- Left: CT. Right: PSMA PET, same axial level, 18F-PSMA tracer
- PET matrix 200×200, 4.1 mm in-plane voxel size
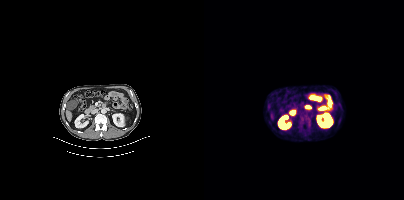
Findings: Coordinates are pixels of the whole 404×200 image, on the PET (right) panel. PSMA-avid tumor lesion bounding box (x0, y0)-(x1, y1): (299, 115)-(311, 127). Small PSMA-avid focus (2 to 4 PET voxels across) near (center x, center y): (304, 135).